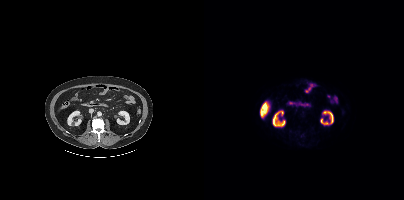
Negative for PSMA-avid disease on this slice.
modality: PSMA PET/CT | tracer: [18F]PSMA-1007 | view: axial | PET matrix: 200×200